Head region blanked for anonymization (face removed). Left: CT. Right: PSMA PET, same axial level, 18F-PSMA tracer. Acquired on GE Discovery 690.
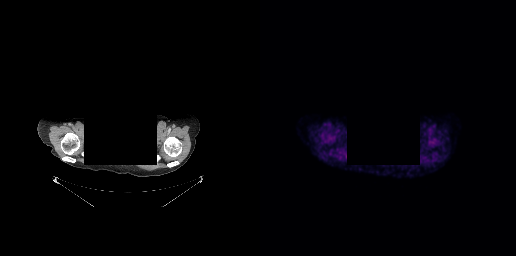
No tumor lesions annotated on this slice.